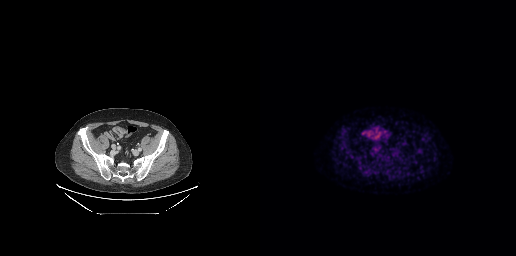
{"modality":"PSMA PET/CT","view":"axial","tracer":"[18F]PSMA-1007","image_size":[516,256],"boxes_on":"pet_panel","coord_format":"x0,y0,x1,y1","psma_avid_lesions":false}